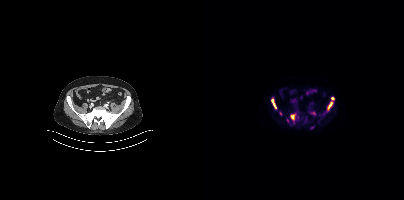
{"modality":"PSMA PET/CT","view":"axial","tracer":"18F","image_size":[404,200],"boxes_on":"pet_panel","coord_format":"x0,y0,x1,y1","lesion_bboxes":[[327,97,334,110],[271,98,276,109],[290,113,296,120],[311,112,315,115]],"small_foci_centers":[[280,113],[312,127],[297,116]]}